Two-panel axial: CT | PSMA PET, [18F]PSMA-1007 tracer.
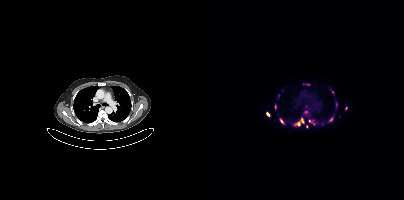
Coordinates are pixels of the whole 404×200 image, on the PET (right) panel. PSMA-avid tumor lesion bounding boxes (partial; 2 more foci not listed):
| # | x0 | y0 | x1 | y1 |
|---|---|---|---|---|
| 1 | 294 | 122 | 300 | 126 |
| 2 | 280 | 118 | 283 | 123 |
| 3 | 329 | 117 | 333 | 121 |
| 4 | 301 | 118 | 304 | 123 |
| 5 | 336 | 102 | 337 | 107 |
| 6 | 345 | 106 | 347 | 110 |
| 7 | 266 | 112 | 269 | 116 |
Small PSMA-avid foci (2 to 4 PET voxels across) near (center x, center y): (310, 120); (275, 106); (305, 111); (332, 91); (306, 105).